Left: CT. Right: PSMA PET, same axial level, 18F tracer. Privacy masking over the head, with the pixels inside a rectangle set to black.
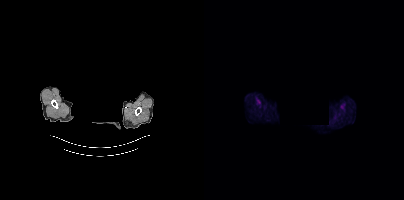
No tumor lesions annotated on this slice.